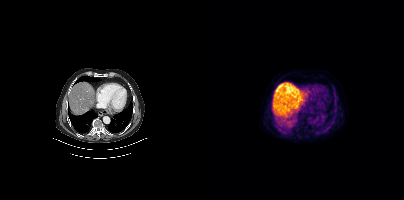
Findings: No PSMA-avid tumor lesions on this slice.
Technique: Paired axial CT (left) and PSMA PET (right), 18F-PSMA tracer.